modality: PSMA PET/CT | tracer: 18F-PSMA | view: axial | PET matrix: 200×200
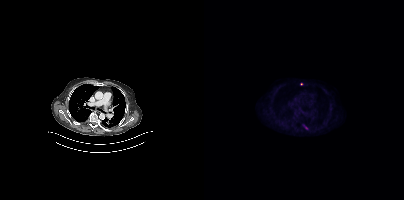
Coordinates are pixels of the whole 404×200 image, on the PET (right) panel. PSMA-avid tumor lesion bounding box (x1, y1, x2, y2): x1=304 y1=125 x2=307 y2=129. Small PSMA-avid focus (2 to 4 PET voxels across) near (center x, center y): (301, 84).